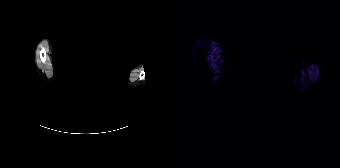
No PSMA-avid tumor lesions on this slice.
Privacy masking over the head, with the pixels inside a rectangle set to black.